Two-panel axial: CT | PSMA PET, [68Ga]Ga-PSMA-11 tracer. Slice position z = -800 mm.
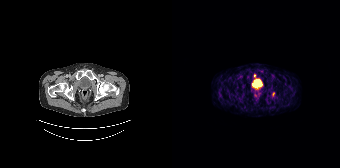
Coordinates are pixels of the whole 340×168 image, on the PET (right) panel. PSMA-avid tumor lesion bounding box (x1, y1, x2, y2): x1=272 y1=92 x2=274 y2=96. Small PSMA-avid focus (2 to 4 PET voxels across) near (center x, center y): (254, 75).